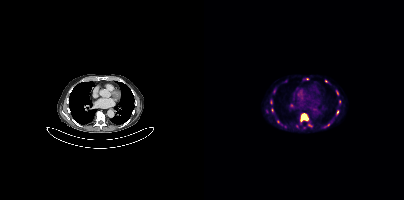
Coordinates are pixels of the whole 404×200 image, on the PET (right) panel. (showing 6 of 8 foci) PSMA-avid tumor lesion bounding box (x0, y0)-(x1, y1): (300, 113)-(308, 121). Small PSMA-avid foci (2 to 4 PET voxels across) near (center x, center y): (337, 111) | (310, 125) | (307, 78) | (325, 80) | (339, 101).